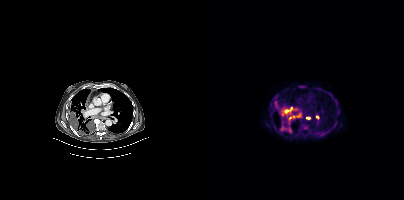
modality: PSMA PET/CT | tracer: [18F]PSMA-1007 | view: axial
Coordinates are pixels of the whole 404×200 image, on the PET (right) panel. PSMA-avid tumor lesion bounding boxes (x0, y0)-(x1, y1): (280, 107)-(301, 118) / (280, 125)-(292, 133) / (301, 124)-(308, 129) / (299, 86)-(305, 87) / (275, 101)-(277, 107) / (288, 120)-(290, 124) / (306, 117)-(310, 119). Small PSMA-avid focus (2 to 4 PET voxels across) near (center x, center y): (317, 117).